- Left: CT. Right: PSMA PET, same axial level, 18F tracer
- acquired on Siemens Biograph mCT Flow 20
- slice 302 of 403
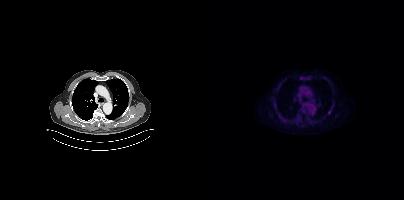
Findings: Only PSMA-avid lesion pieces thinner than 2 PET voxels on this slice (not listed).